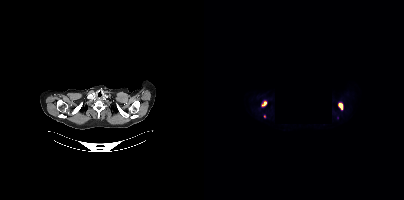
A block of pixels was blacked out before release to protect privacy. Paired axial CT (left) and PSMA PET (right), [18F]PSMA-1007 tracer. Slice 339 of 395. Coordinates are pixels of the whole 404×200 image, on the PET (right) panel. PSMA-avid tumor lesion bounding boxes (x0,y0,x1,y1): [338,103,342,109]; [261,101,266,106]. Small PSMA-avid focus (2 to 4 PET voxels across) near (center x, center y): (264, 116).